- Paired axial CT (left) and PSMA PET (right), [18F]PSMA-1007 tracer
- acquired on Siemens Biograph mCT Flow 20
- slice 339 of 435
- PET matrix 200×200, 4.1 mm in-plane voxel size
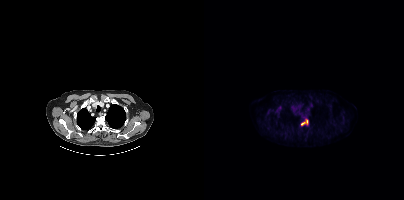
Findings: Coordinates are pixels of the whole 404×200 image, on the PET (right) panel. PSMA-avid tumor lesion bounding box (x0,y0,x1,y1): [301,119,308,125].